modality: PSMA PET/CT | tracer: 18F-PSMA | view: axial
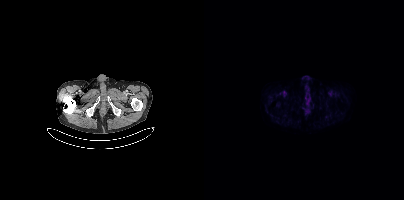
No tumor lesions annotated on this slice.